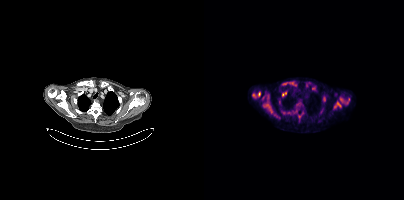
Paired axial CT (left) and PSMA PET (right), 18F tracer. Coordinates are pixels of the whole 404×200 image, on the PET (right) panel. (showing 9 of 15 foci) PSMA-avid tumor lesion bounding boxes (x0,y0,x1,y1): [263,105,272,113] [282,81,293,85] [334,101,341,108] [282,92,286,95] [285,112,290,113]. Small PSMA-avid foci (2 to 4 PET voxels across) near (center x, center y): (341, 99) (259, 93) (299, 116) (253, 94).